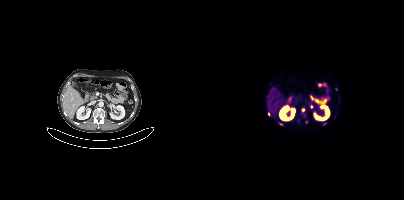
Coordinates are pixels of the whole 404×200 image, on the PET (right) panel. (showing 5 of 7 foci) PSMA-avid tumor lesion bounding box (x0,y0,x1,y1): [297,118,299,122]. Small PSMA-avid foci (2 to 4 PET voxels across) near (center x, center y): (303, 110), (281, 124), (324, 124), (268, 113). Two-panel axial: CT | PSMA PET, 68Ga tracer.